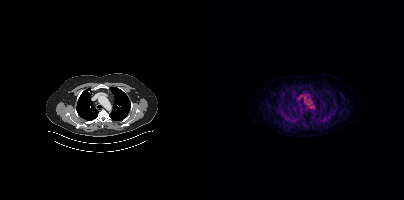
{"modality":"PSMA PET/CT","view":"axial","tracer":"[18F]PSMA-1007","image_size":[404,200],"boxes_on":"pet_panel","coord_format":"x0,y0,x1,y1","psma_avid_lesions":false}